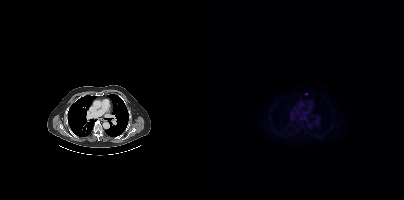
Left: CT. Right: PSMA PET, same axial level, 18F tracer. Acquired on Siemens Biograph mCT Flow 20. Slice position z = -982 mm. PET matrix 200×200, 4.1 mm in-plane voxel size. Coordinates are pixels of the whole 404×200 image, on the PET (right) panel. Small PSMA-avid focus (2 to 4 PET voxels across) near (center x, center y): (306, 93).